Face de-identified by blanking a block of the head.
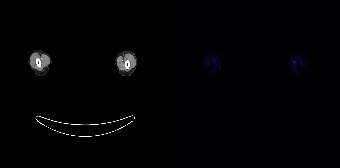
No tumor lesions annotated on this slice.